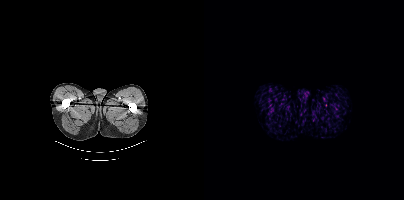
This slice has no annotated PSMA-avid lesion.